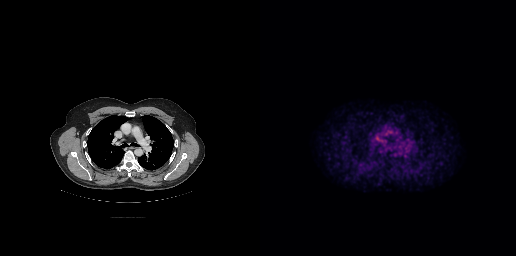
{"modality":"PSMA PET/CT","view":"axial","tracer":"[18F]PSMA-1007","image_size":[516,256],"boxes_on":"pet_panel","coord_format":"x0,y0,x1,y1","psma_avid_lesions":false}